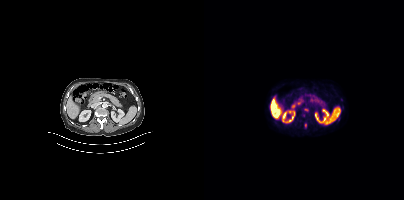
- Paired axial CT (left) and PSMA PET (right), 18F tracer
- slice position z = -1256 mm
- PET matrix 200×200, 4.1 mm in-plane voxel size
Findings: Coordinates are pixels of the whole 404×200 image, on the PET (right) panel. (showing 2 of 3 foci) Small PSMA-avid foci (2 to 4 PET voxels across) near (center x, center y): (306, 109); (305, 125).